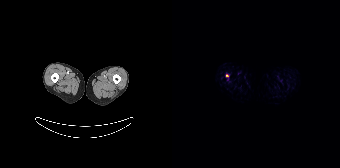
Coordinates are pixels of the whole 340×168 image, on the PET (right) panel. Small PSMA-avid focus (2 to 4 PET voxels across) near (center x, center y): (227, 75). Two-panel axial: CT | PSMA PET, 18F-PSMA tracer. Acquired on Siemens Biograph 64-4R TruePoint. PET matrix 168×168, 4.1 mm in-plane voxel size.